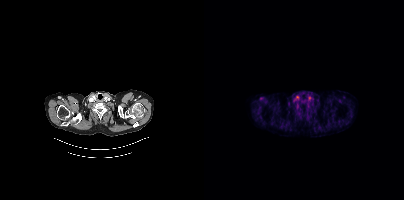
Left: CT. Right: PSMA PET, same axial level, [18F]PSMA-1007 tracer. Acquired on Siemens Biograph mCT Flow 20. PET matrix 200×200, 4.1 mm in-plane voxel size. This slice has no annotated PSMA-avid lesion.